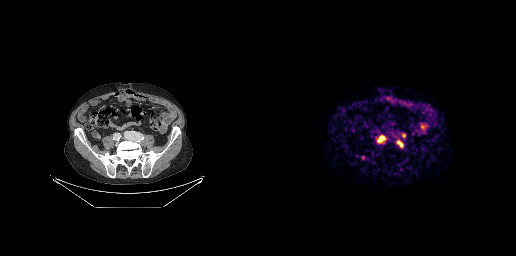
- Left: CT. Right: PSMA PET, same axial level, 68Ga-PSMA tracer
- acquired on GE Discovery 690
- slice 27 of 189
Findings: Coordinates are pixels of the whole 516×256 image, on the PET (right) panel. PSMA-avid tumor lesion bounding boxes (x0,y0,x1,y1): [377,136,384,143], [401,133,405,137], [398,141,402,146]. Small PSMA-avid focus (2 to 4 PET voxels across) near (center x, center y): (362, 157).